- Paired axial CT (left) and PSMA PET (right), 18F tracer
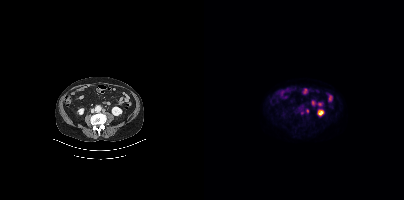
Findings: Coordinates are pixels of the whole 404×200 image, on the PET (right) panel. Small PSMA-avid focus (2 to 4 PET voxels across) near (center x, center y): (307, 111).